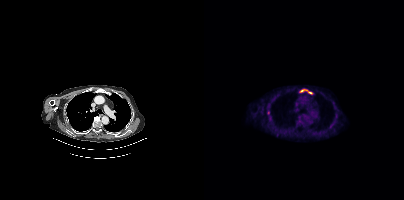
{"modality":"PSMA PET/CT","view":"axial","tracer":"[18F]PSMA-1007","image_size":[404,200],"boxes_on":"pet_panel","coord_format":"x0,y0,x1,y1","lesion_bboxes":[[300,89,312,94]],"small_foci_centers":[[268,112]]}